Paired axial CT (left) and PSMA PET (right), [18F]PSMA-1007 tracer. Slice 204 of 367. PET matrix 200×200, 4.1 mm in-plane voxel size.
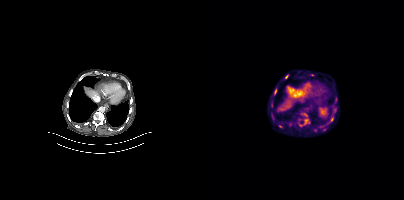
Coordinates are pixels of the whole 404×200 image, on the PET (right) panel. PSMA-avid tumor lesion bounding boxes (partial; 2 more foci not listed):
| # | x0 | y0 | x1 | y1 |
|---|---|---|---|---|
| 1 | 305 | 119 | 307 | 123 |
Small PSMA-avid focus (2 to 4 PET voxels across) near (center x, center y): (334, 111).